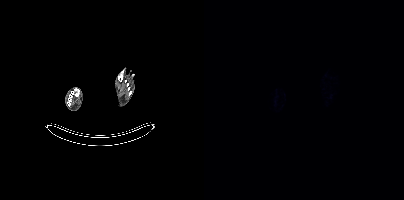
{"modality":"PSMA PET/CT","view":"axial","tracer":"[18F]PSMA-1007","image_size":[404,200],"boxes_on":"pet_panel","coord_format":"x0,y0,x1,y1","psma_avid_lesions":false}